modality: PSMA PET/CT | tracer: 18F | view: axial | PET matrix: 200×200
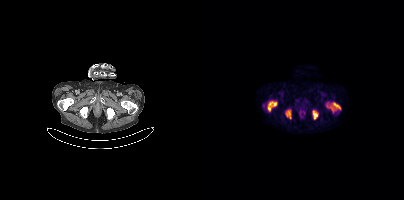
Coordinates are pixels of the whole 404×200 image, on the PET (right) panel. PSMA-avid tumor lesion bounding boxes (x0, y0)-(x1, y1): (327, 102)-(340, 112); (268, 101)-(276, 110); (313, 110)-(318, 119); (286, 110)-(291, 118).